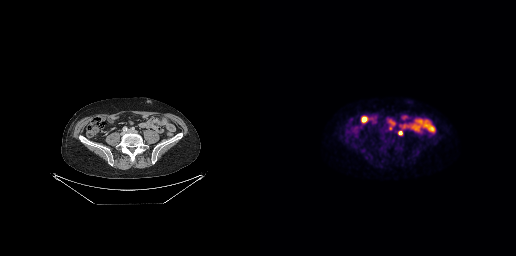
Coordinates are pixels of the whole 516×256 image, on the PET (right) panel. Small PSMA-avid foci (2 to 4 PET voxels across) near (center x, center y): (399, 132); (390, 128).